Paired axial CT (left) and PSMA PET (right), 18F tracer. PET matrix 200×200, 4.1 mm in-plane voxel size.
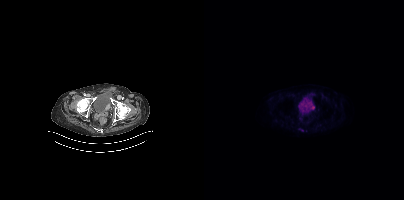
Coordinates are pixels of the whole 404×200 image, on the PET (right) panel. (showing 2 of 3 foci) Small PSMA-avid foci (2 to 4 PET voxels across) near (center x, center y): (312, 107); (306, 130).